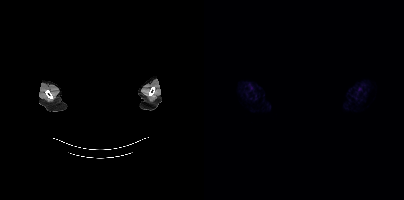
Two-panel axial: CT | PSMA PET, 68Ga tracer. Slice 381 of 409. PET matrix 200×200, 4.1 mm in-plane voxel size. Head region blanked for anonymization (face removed). No PSMA-avid tumor lesions on this slice.